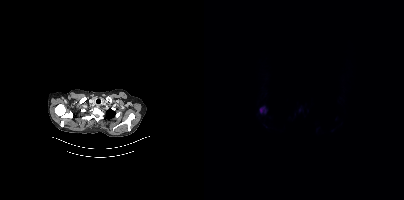
Two-panel axial: CT | PSMA PET, 18F-PSMA tracer. Acquired on Siemens Biograph mCT Flow 20. Slice 356 of 427.
Coordinates are pixels of the whole 404×200 image, on the PET (right) panel. PSMA-avid tumor lesion bounding boxes:
| # | x0 | y0 | x1 | y1 |
|---|---|---|---|---|
| 1 | 260 | 107 | 265 | 113 |
Small PSMA-avid focus (2 to 4 PET voxels across) near (center x, center y): (299, 109).